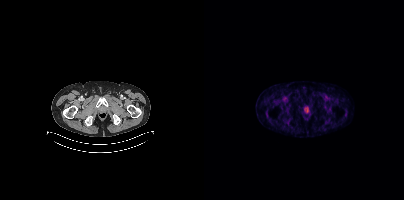
Coordinates are pixels of the whole 404×200 image, on the PET (right) panel. Small PSMA-avid focus (2 to 4 PET voxels across) near (center x, center y): (306, 110). Two-panel axial: CT | PSMA PET, 68Ga-PSMA tracer. Acquired on Siemens Biograph mCT Flow 20.